modality: PSMA PET/CT | tracer: 18F-PSMA | view: axial | PET matrix: 200×200
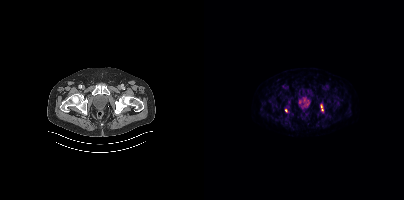
Coordinates are pixels of the whole 404×200 image, on the PET (right) panel. PSMA-avid tumor lesion bounding box (x1, y1, x2, y2): x1=320 y1=105 x2=323 y2=111. Small PSMA-avid focus (2 to 4 PET voxels across) near (center x, center y): (285, 110).